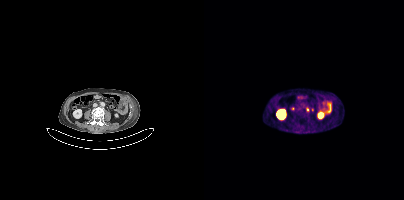
- Two-panel axial: CT | PSMA PET, [68Ga]Ga-PSMA-11 tracer
- slice position z = -856 mm
Findings: Coordinates are pixels of the whole 404×200 image, on the PET (right) panel. PSMA-avid tumor lesion bounding box (x0,y0,x1,y1): [306,107,308,111].